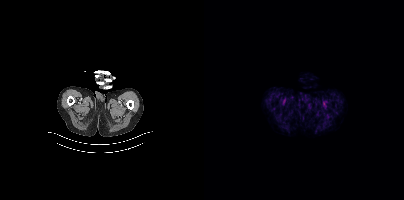
{"modality":"PSMA PET/CT","view":"axial","tracer":"18F-PSMA","image_size":[404,200],"boxes_on":"pet_panel","coord_format":"x0,y0,x1,y1","psma_avid_lesions":false}